Technique: Two-panel axial: CT | PSMA PET, 18F tracer. slice 206 of 444. PET matrix 200×200, 4.1 mm in-plane voxel size.
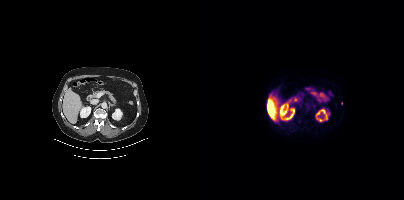
Findings: Coordinates are pixels of the whole 404×200 image, on the PET (right) panel. Small PSMA-avid focus (2 to 4 PET voxels across) near (center x, center y): (341, 103).